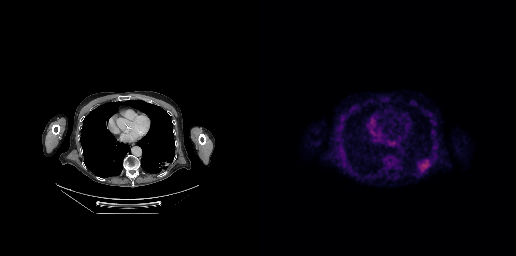
Coordinates are pixels of the whole 516×256 image, on the PET (right) panel. PSMA-avid tumor lesion bounding box (x0,y0,x1,y1): [420,160,428,170].
modality: PSMA PET/CT | tracer: 18F-PSMA | view: axial